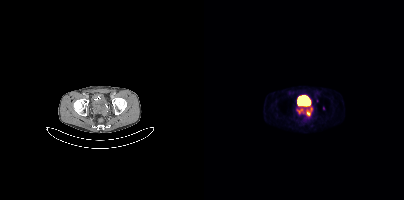
Coordinates are pixels of the whole 404×200 image, on the PET (right) panel. PSMA-avid tumor lesion bounding boxes (x0, y0)-(x1, y1): (305, 108)-(312, 116) / (297, 107)-(304, 113). Small PSMA-avid focus (2 to 4 PET voxels across) near (center x, center y): (317, 100).